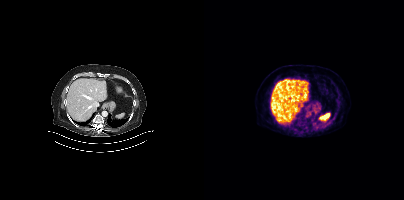
No PSMA-avid tumor lesions on this slice. Left: CT. Right: PSMA PET, same axial level, [18F]PSMA-1007 tracer. Slice position z = -1116 mm. PET matrix 200×200, 4.1 mm in-plane voxel size.